Paired axial CT (left) and PSMA PET (right), [68Ga]Ga-PSMA-11 tracer. Acquired on GE Discovery 690.
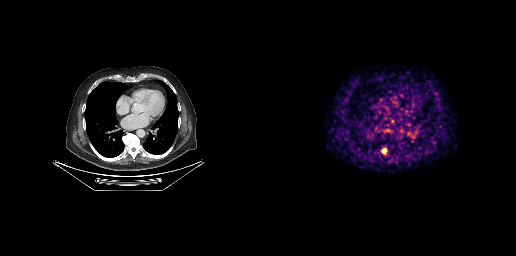
Coordinates are pixels of the whole 516×256 image, on the PET (right) panel. PSMA-avid tumor lesion bounding box (x0, y0)-(x1, y1): (382, 148)-(386, 153).